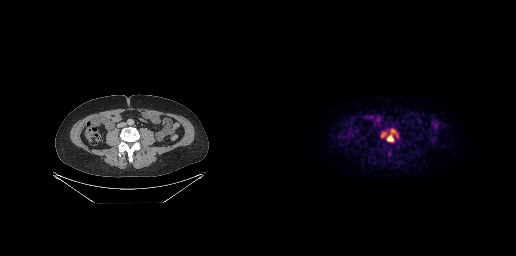
Findings: Coordinates are pixels of the whole 516×256 image, on the PET (right) panel. PSMA-avid tumor lesion bounding box (x0, y0)-(x1, y1): (381, 128)-(398, 142).
- Paired axial CT (left) and PSMA PET (right), 18F-PSMA tracer
- slice 122 of 299